Technique: Two-panel axial: CT | PSMA PET, [68Ga]Ga-PSMA-11 tracer. slice position z = -894 mm. PET matrix 168×168, 4.1 mm in-plane voxel size.
Note: A rectangle over the head was blacked out to remove identifiable facial features.
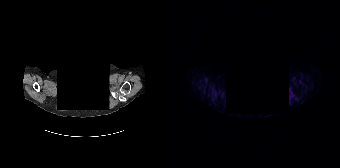
Findings: No tumor lesions annotated on this slice.